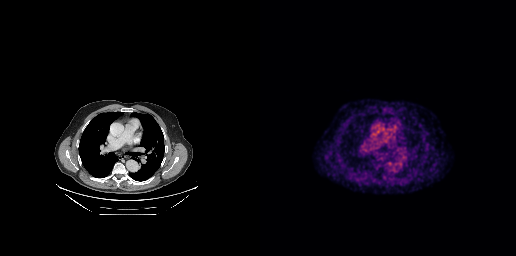
{"modality":"PSMA PET/CT","view":"axial","tracer":"[18F]PSMA-1007","image_size":[516,256],"boxes_on":"pet_panel","coord_format":"x0,y0,x1,y1","psma_avid_lesions":false}